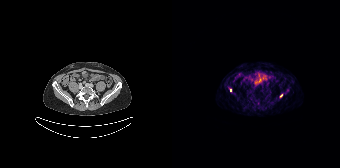
Technique: Paired axial CT (left) and PSMA PET (right), [68Ga]Ga-PSMA-11 tracer. PET matrix 168×168, 4.1 mm in-plane voxel size.
Findings: Coordinates are pixels of the whole 340×168 image, on the PET (right) panel. Small PSMA-avid foci (2 to 4 PET voxels across) near (center x, center y): (281, 95) / (230, 90).